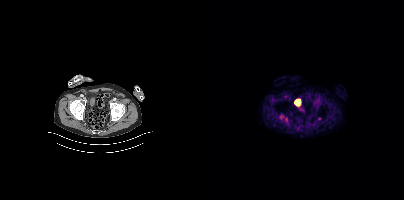
Coordinates are pixels of the whole 404×200 image, on the PET (right) panel. Small PSMA-avid focus (2 to 4 PET voxels across) near (center x, center y): (319, 118).